Technique: Left: CT. Right: PSMA PET, same axial level, 18F tracer. acquired on Siemens Biograph mCT Flow 20. PET matrix 200×200, 4.1 mm in-plane voxel size.
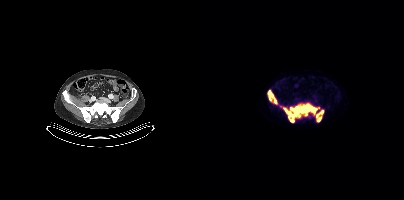
Findings: Coordinates are pixels of the whole 404×200 image, on the PET (right) panel. (showing 4 of 5 foci) PSMA-avid tumor lesion bounding boxes (x0,y0,x1,y1): [283,104,316,122]; [268,90,277,104]; [316,113,321,121]. Small PSMA-avid focus (2 to 4 PET voxels across) near (center x, center y): (322, 111).